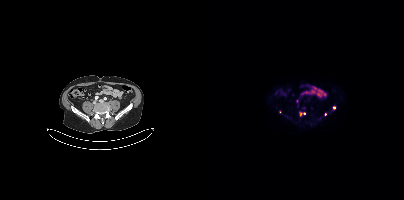
Coordinates are pixels of the whole 404×200 image, on the PET (right) panel. (showing 4 of 5 foci) PSMA-avid tumor lesion bounding box (x0, y0)-(x1, y1): (300, 112)-(305, 115). Small PSMA-avid foci (2 to 4 PET voxels across) near (center x, center y): (297, 101) / (334, 108) / (325, 114).